modality: PSMA PET/CT | tracer: 68Ga | view: axial | PET matrix: 200×200
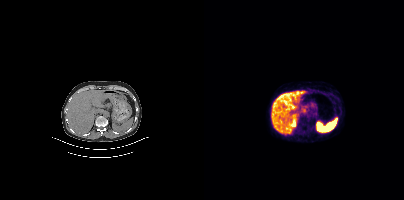
This slice has no annotated PSMA-avid lesion.